- Two-panel axial: CT | PSMA PET, 18F-PSMA tracer
- slice 150 of 263
- PET matrix 256×256, 2.7 mm in-plane voxel size
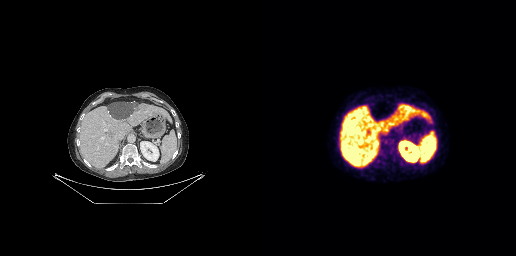
Findings: This slice has no annotated PSMA-avid lesion.